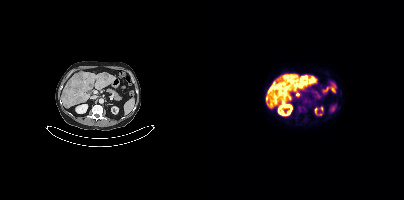
{"modality":"PSMA PET/CT","view":"axial","tracer":"18F-PSMA","image_size":[404,200],"boxes_on":"pet_panel","coord_format":"x0,y0,x1,y1","partial":true,"lesion_bboxes":[[275,82,281,89],[301,76,306,80]],"small_foci_centers":[[297,94]]}